Technique: Left: CT. Right: PSMA PET, same axial level, 68Ga-PSMA tracer. slice 145 of 444. PET matrix 200×200, 4.1 mm in-plane voxel size.
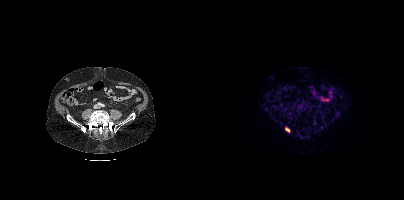
Findings: Coordinates are pixels of the whole 404×200 image, on the PET (right) panel. PSMA-avid tumor lesion bounding box (x1, y1, x2, y2): x1=285 y1=128 x2=289 y2=131.